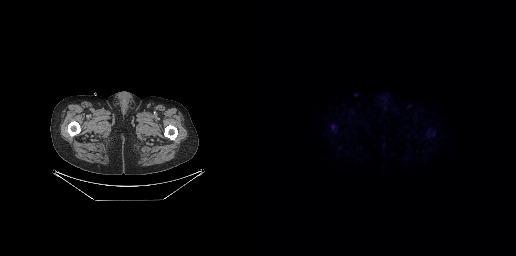
{"modality":"PSMA PET/CT","view":"axial","tracer":"18F-PSMA","image_size":[516,256],"boxes_on":"pet_panel","coord_format":"x0,y0,x1,y1","psma_avid_lesions":false}